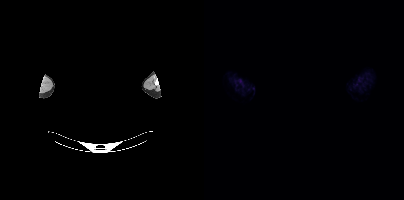
This slice has no annotated PSMA-avid lesion. Any black rectangle over the head is a privacy mask, not anatomy. Two-panel axial: CT | PSMA PET, 18F-PSMA tracer. Acquired on Siemens Biograph mCT Flow 20.